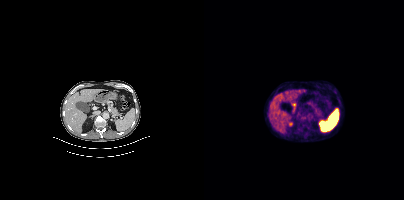
{"modality":"PSMA PET/CT","view":"axial","tracer":"[18F]PSMA-1007","image_size":[404,200],"boxes_on":"pet_panel","coord_format":"x0,y0,x1,y1","lesion_bboxes":[[300,116,310,125]]}